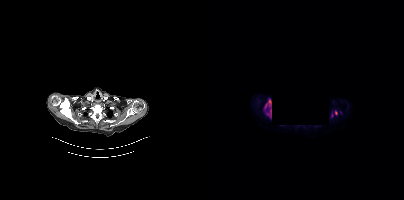
Technique: Paired axial CT (left) and PSMA PET (right), 18F tracer. acquired on Siemens Biograph mCT Flow 20. slice position z = -868 mm.
Note: A black rectangle in this scan is a privacy mask, not anatomy.
Findings: Coordinates are pixels of the whole 404×200 image, on the PET (right) panel. PSMA-avid tumor lesion bounding box (x1, y1, x2, y2): x1=264 y1=99 x2=271 y2=118. Small PSMA-avid foci (2 to 4 PET voxels across) near (center x, center y): (336, 112) | (331, 115).